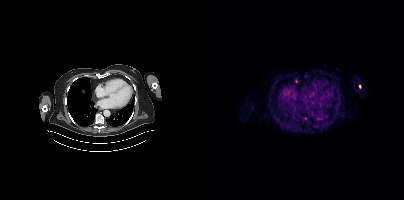
{"modality":"PSMA PET/CT","view":"axial","tracer":"[68Ga]Ga-PSMA-11","image_size":[404,200],"boxes_on":"pet_panel","coord_format":"x0,y0,x1,y1","lesion_bboxes":[],"small_foci_centers":[[296,81],[359,86]]}